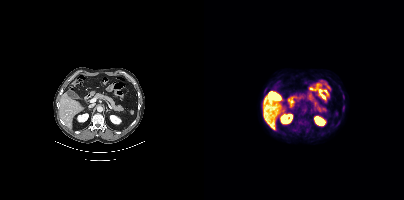
Coordinates are pixels of the whole 404×200 image, on the PET (right) panel. Small PSMA-avid focus (2 to 4 PET voxels across) near (center x, center y): (265, 90).